modality: PSMA PET/CT | tracer: 18F-PSMA | view: axial
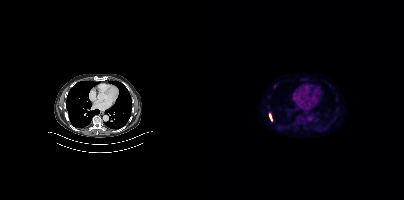
Coordinates are pixels of the whole 404×200 image, on the PET (right) panel. (showing 1 of 2 foci) PSMA-avid tumor lesion bounding box (x0, y0)-(x1, y1): (269, 114)-(272, 120).